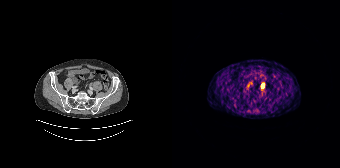
- Paired axial CT (left) and PSMA PET (right), 68Ga-PSMA tracer
- PET matrix 168×168, 4.1 mm in-plane voxel size
Findings: Coordinates are pixels of the whole 340×168 image, on the PET (right) panel. Small PSMA-avid focus (2 to 4 PET voxels across) near (center x, center y): (262, 85).